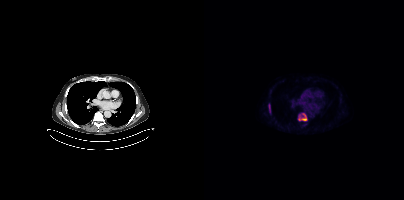
{"modality":"PSMA PET/CT","view":"axial","tracer":"18F","image_size":[404,200],"boxes_on":"pet_panel","coord_format":"x0,y0,x1,y1","lesion_bboxes":[[298,113,307,121],[268,104,270,113]]}